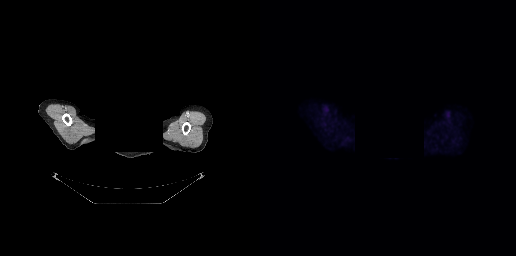
{"modality":"PSMA PET/CT","view":"axial","tracer":"[18F]PSMA-1007","image_size":[516,256],"boxes_on":"pet_panel","coord_format":"x0,y0,x1,y1","psma_avid_lesions":false,"redaction":"facial region redacted"}